Left: CT. Right: PSMA PET, same axial level, 18F-PSMA tracer. PET matrix 256×256, 2.7 mm in-plane voxel size.
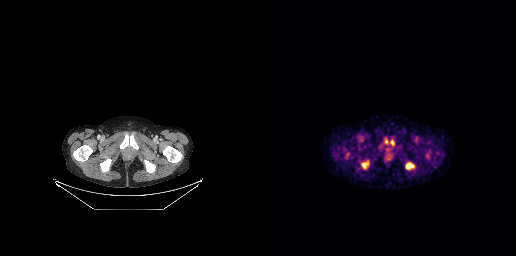
Coordinates are pixels of the whole 516×256 image, on the PET (right) panel. PSMA-avid tumor lesion bounding boxes (x1, y1, x2, y2): x1=361 y1=160 x2=369 y2=169 | x1=406 y1=163 x2=413 y2=168 | x1=386 y1=148 x2=391 y2=152. Small PSMA-avid foci (2 to 4 PET voxels across) near (center x, center y): (391, 140) | (387, 139).